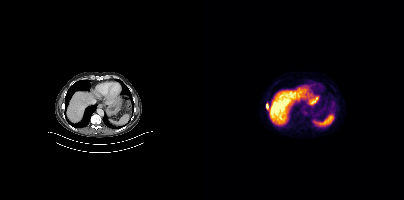
Coordinates are pixels of the whole 404×200 image, on the PET (right) panel. PSMA-avid tumor lesion bounding box (x0,y0,x1,y1): [266,104,268,108].